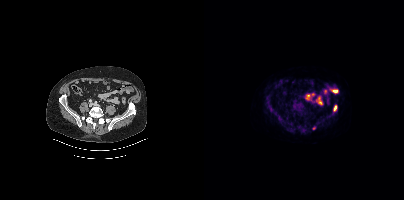
{"modality":"PSMA PET/CT","view":"axial","tracer":"18F","image_size":[404,200],"boxes_on":"pet_panel","coord_format":"x0,y0,x1,y1","lesion_bboxes":[[333,105,337,111]],"small_foci_centers":[[314,128]]}